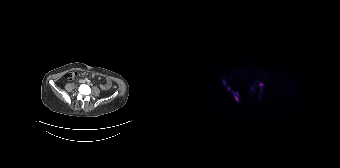
Coordinates are pixels of the whole 340×168 image, on the PET (right) panel. PSMA-avid tumor lesion bounding boxes (x0, y0)-(x1, y1): (232, 91)-(238, 100) | (223, 80)-(225, 84) | (259, 83)-(263, 86). Small PSMA-avid foci (2 to 4 PET voxels across) near (center x, center y): (251, 88) | (228, 89).